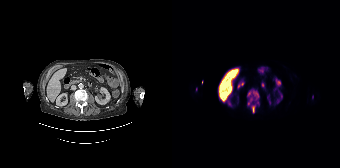
Findings: Coordinates are pixels of the whole 340×168 image, on the PET (right) panel. PSMA-avid tumor lesion bounding boxes (x0,y0,x1,y1): [253,91,258,99] [251,105,255,112] [248,97,252,105]. Small PSMA-avid foci (2 to 4 PET voxels across) near (center x, center y): (249, 93) (257, 102).
- Two-panel axial: CT | PSMA PET, [18F]PSMA-1007 tracer
- acquired on Siemens Biograph 64-4R TruePoint